Left: CT. Right: PSMA PET, same axial level, 18F-PSMA tracer. PET matrix 256×256, 2.7 mm in-plane voxel size.
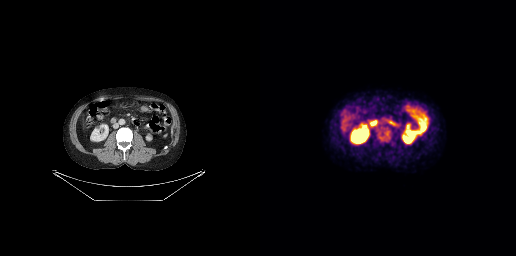
Coordinates are pixels of the whole 516×256 image, on the PET (right) panel. PSMA-avid tumor lesion bounding box (x1, y1, x2, y2): x1=386 y1=131 x2=388 y2=135. Small PSMA-avid focus (2 to 4 PET voxels across) near (center x, center y): (380, 137).